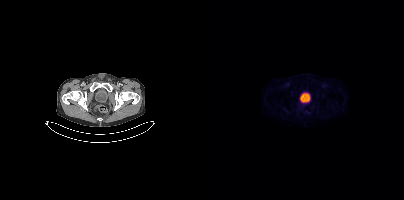
Two-panel axial: CT | PSMA PET, [18F]PSMA-1007 tracer. Acquired on Siemens Biograph mCT Flow 20. Slice position z = -508 mm. PET matrix 200×200, 4.1 mm in-plane voxel size. No PSMA-avid tumor lesions on this slice.